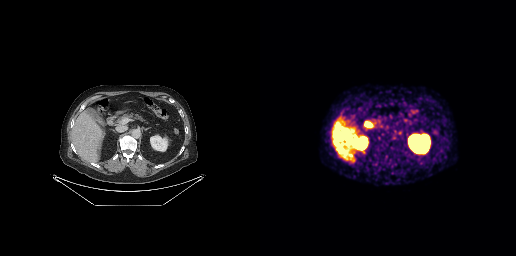
{"modality":"PSMA PET/CT","view":"axial","tracer":"[68Ga]Ga-PSMA-11","image_size":[516,256],"boxes_on":"pet_panel","coord_format":"x0,y0,x1,y1","psma_avid_lesions":false}